Technique: Two-panel axial: CT | PSMA PET, 18F tracer.
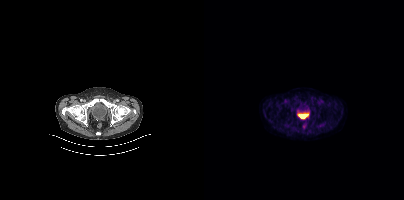
Findings: This slice has no annotated PSMA-avid lesion.